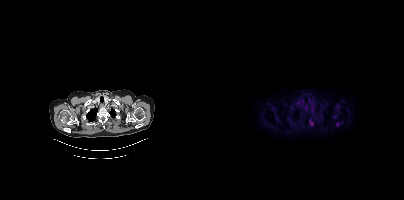
Paired axial CT (left) and PSMA PET (right), [18F]PSMA-1007 tracer. PET matrix 200×200, 4.1 mm in-plane voxel size. Coordinates are pixels of the whole 404×200 image, on the PET (right) panel. (showing 1 of 2 foci) Small PSMA-avid focus (2 to 4 PET voxels across) near (center x, center y): (311, 123).